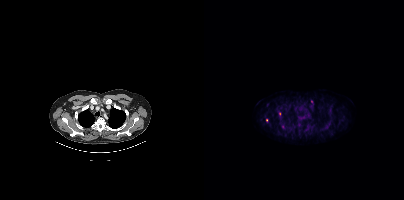
Findings: Coordinates are pixels of the whole 404×200 image, on the PET (right) panel. (showing 2 of 4 foci) Small PSMA-avid foci (2 to 4 PET voxels across) near (center x, center y): (279, 113), (266, 119).
- Paired axial CT (left) and PSMA PET (right), 18F-PSMA tracer
- slice 327 of 417